Left: CT. Right: PSMA PET, same axial level, 18F tracer. Slice position z = -511 mm. PET matrix 256×256, 2.7 mm in-plane voxel size.
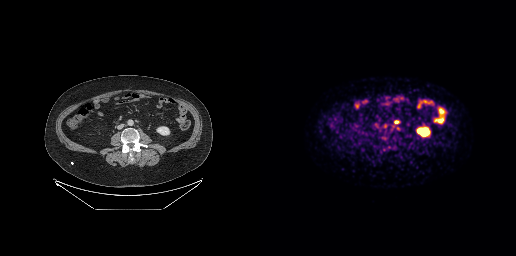
Coordinates are pixels of the whole 516×256 image, on the PET (right) panel. PSMA-avid tumor lesion bounding boxes:
| # | x0 | y0 | x1 | y1 |
|---|---|---|---|---|
| 1 | 394 | 120 | 398 | 123 |